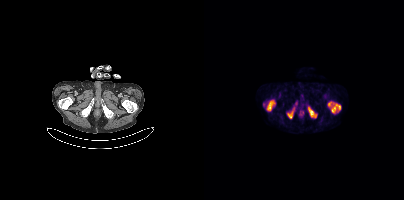
Two-panel axial: CT | PSMA PET, [18F]PSMA-1007 tracer. Acquired on Siemens Biograph mCT Flow 20. Slice 56 of 401. PET matrix 200×200, 4.1 mm in-plane voxel size.
Coordinates are pixels of the whole 404×200 image, on the PET (right) panel. PSMA-avid tumor lesion bounding boxes:
| # | x0 | y0 | x1 | y1 |
|---|---|---|---|---|
| 1 | 328 | 101 | 340 | 113 |
| 2 | 267 | 100 | 275 | 110 |
| 3 | 308 | 107 | 316 | 117 |
| 4 | 287 | 111 | 293 | 118 |